modality: PSMA PET/CT | tracer: 68Ga | view: axial | PET matrix: 168×168
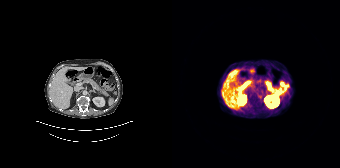
No PSMA-avid tumor lesions on this slice.